- Paired axial CT (left) and PSMA PET (right), 18F tracer
- acquired on Siemens Biograph mCT Flow 20
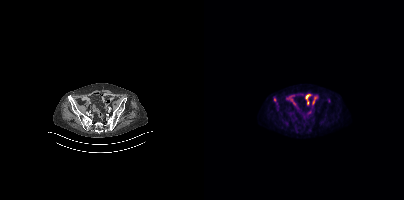
Findings: Coordinates are pixels of the whole 404×200 image, on the PET (right) panel. (showing 1 of 2 foci) Small PSMA-avid focus (2 to 4 PET voxels across) near (center x, center y): (275, 99).